Technique: Left: CT. Right: PSMA PET, same axial level, [68Ga]Ga-PSMA-11 tracer. slice 53 of 263.
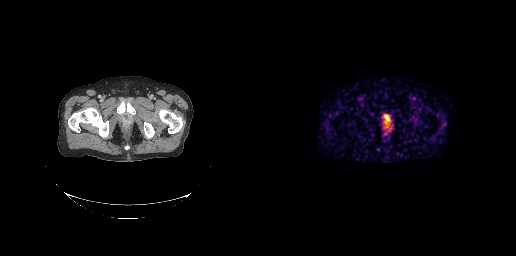
Findings: Coordinates are pixels of the whole 516×256 image, on the PET (right) panel. PSMA-avid tumor lesion bounding box (x1, y1, x2, y2): x1=385 y1=115 x2=389 y2=120. Small PSMA-avid focus (2 to 4 PET voxels across) near (center x, center y): (387, 126).